Paired axial CT (left) and PSMA PET (right), [68Ga]Ga-PSMA-11 tracer.
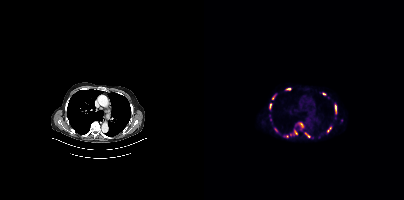
Coordinates are pixels of the whole 404×200 image, on the PET (right) panel. (showing 11 of 12 foci) PSMA-avid tumor lesion bounding boxes (x0, y0)-(x1, y1): (290, 129)-(297, 136) | (297, 122)-(303, 126) | (305, 132)-(310, 137) | (335, 105)-(336, 113) | (286, 88)-(290, 90) | (269, 103)-(271, 108). Small PSMA-avid foci (2 to 4 PET voxels across) near (center x, center y): (273, 97) | (330, 127) | (324, 93) | (287, 136) | (275, 129).